modality: PSMA PET/CT | tracer: [18F]PSMA-1007 | view: axial
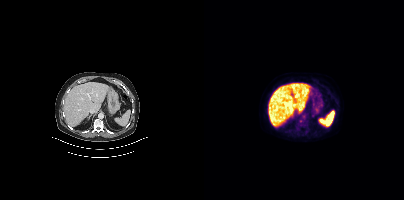
Only PSMA-avid lesion pieces thinner than 2 PET voxels on this slice (not listed).